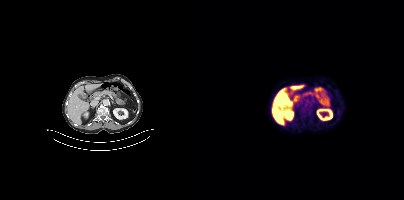
{"modality":"PSMA PET/CT","view":"axial","tracer":"18F-PSMA","image_size":[404,200],"boxes_on":"pet_panel","coord_format":"x0,y0,x1,y1","psma_avid_lesions":false}